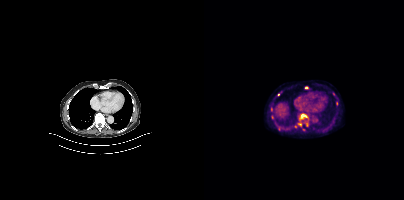
Findings: Coordinates are pixels of the whole 404×200 image, on the PET (right) panel. (showing 7 of 9 foci) PSMA-avid tumor lesion bounding boxes (x0, y0)-(x1, y1): (299, 114)-(307, 119); (271, 115)-(273, 119). Small PSMA-avid foci (2 to 4 PET voxels across) near (center x, center y): (336, 103); (300, 124); (271, 109); (306, 87); (278, 94).
- Left: CT. Right: PSMA PET, same axial level, 18F-PSMA tracer
- slice position z = -485 mm
- PET matrix 200×200, 4.1 mm in-plane voxel size